- Paired axial CT (left) and PSMA PET (right), [68Ga]Ga-PSMA-11 tracer
- PET matrix 256×256, 2.7 mm in-plane voxel size
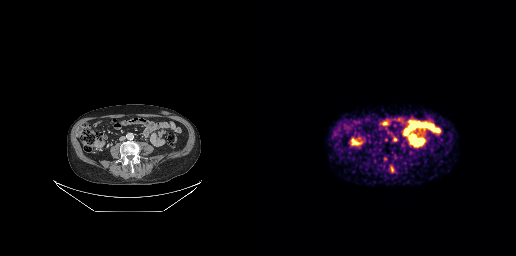
Findings: Coordinates are pixels of the whole 516×256 image, on the PET (right) panel. PSMA-avid tumor lesion bounding box (x0,y0,x1,y1): [391,167,393,171]. Small PSMA-avid foci (2 to 4 PET voxels across) near (center x, center y): (385, 158), (386, 139), (395, 139).